Two-panel axial: CT | PSMA PET, [18F]PSMA-1007 tracer. Acquired on Siemens Biograph mCT Flow 20. Slice position z = -1623 mm.
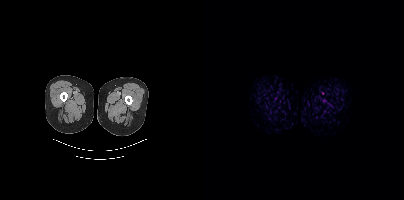
No PSMA-avid tumor lesions on this slice.